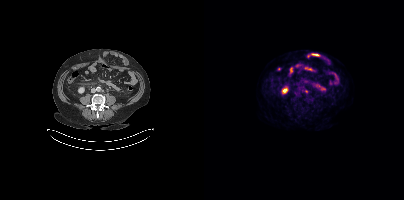
- Left: CT. Right: PSMA PET, same axial level, 18F tracer
- slice 170 of 435
Findings: Coordinates are pixels of the whole 404×200 image, on the PET (right) panel. PSMA-avid tumor lesion bounding box (x0, y0)-(x1, y1): (304, 89)-(308, 93).